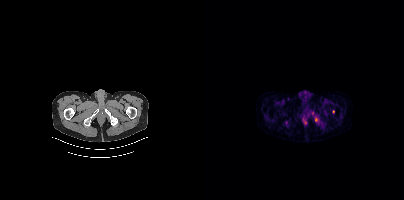
Coordinates are pixels of the whole 404×200 image, on the PET (right) panel. Small PSMA-avid foci (2 to 4 PET voxels across) near (center x, center y): (315, 119); (333, 111).